Technique: Paired axial CT (left) and PSMA PET (right), [18F]PSMA-1007 tracer.
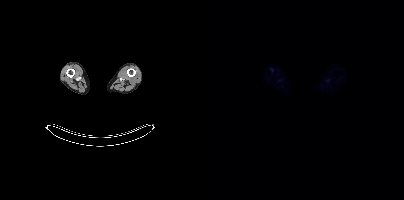
Findings: Negative for PSMA-avid disease on this slice.